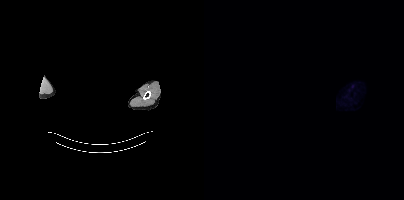
{"modality":"PSMA PET/CT","view":"axial","tracer":"18F-PSMA","image_size":[404,200],"boxes_on":"pet_panel","coord_format":"x0,y0,x1,y1","psma_avid_lesions":false,"redaction":"facial region redacted"}